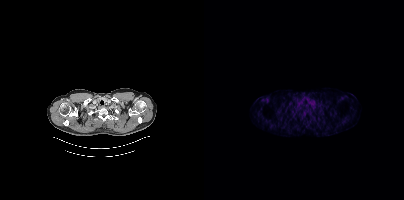
Findings: No tumor lesions annotated on this slice.
Technique: Left: CT. Right: PSMA PET, same axial level, 18F-PSMA tracer. slice position z = -340 mm.